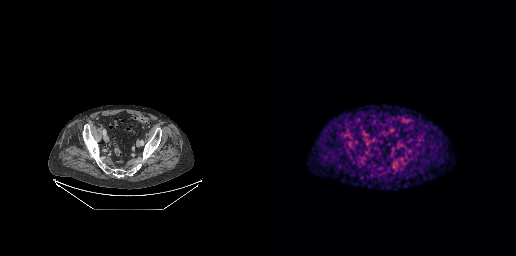
- Paired axial CT (left) and PSMA PET (right), 18F-PSMA tracer
- PET matrix 256×256, 2.7 mm in-plane voxel size
Findings: This slice has no annotated PSMA-avid lesion.